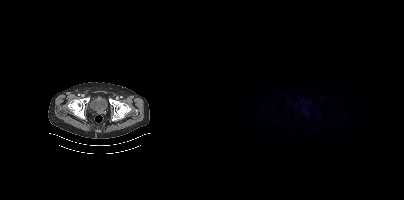
Findings: Negative for PSMA-avid disease on this slice.
Technique: Two-panel axial: CT | PSMA PET, 18F tracer. acquired on Siemens Biograph mCT Flow 20. slice position z = -980 mm. PET matrix 200×200, 4.1 mm in-plane voxel size.